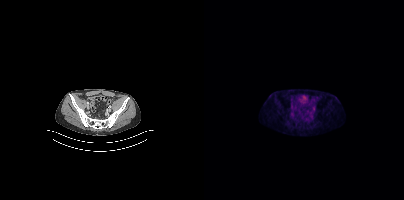
This slice has no annotated PSMA-avid lesion.